modality: PSMA PET/CT | tracer: 68Ga-PSMA | view: axial
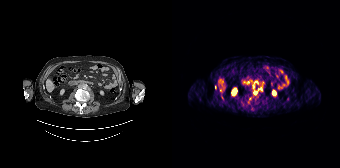
Coordinates are pixels of the whole 340×168 image, on the PET (right) panel. Small PSMA-avid foci (2 to 4 PET voxels across) near (center x, center y): (255, 92) | (261, 88) | (253, 86) | (215, 87) | (222, 98) | (287, 98).